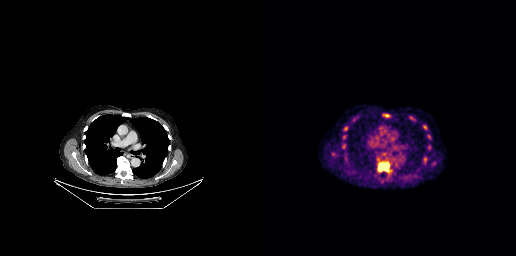
Coordinates are pixels of the whole 516×256 image, on the PET (right) panel. PSMA-avid tumor lesion bounding boxes (x0, y0)-(x1, y1): (377, 161)-(391, 172) / (344, 126)-(348, 128). Small PSMA-avid focus (2 to 4 PET voxels across) near (center x, center y): (386, 115).